Technique: Two-panel axial: CT | PSMA PET, 68Ga-PSMA tracer.
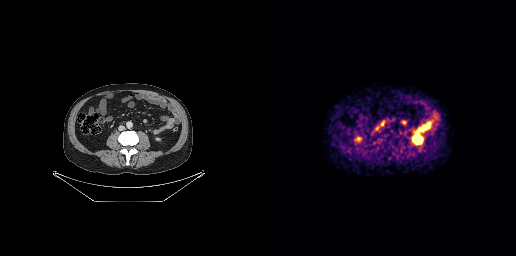
Findings: No tumor lesions annotated on this slice.